Technique: Left: CT. Right: PSMA PET, same axial level, 18F tracer. PET matrix 200×200, 4.1 mm in-plane voxel size.
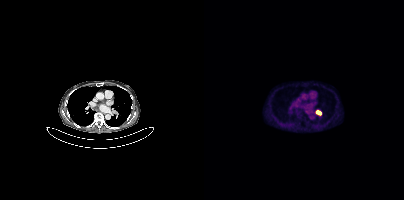
Findings: Coordinates are pixels of the whole 404×200 image, on the PET (right) panel. PSMA-avid tumor lesion bounding box (x0, y0)-(x1, y1): (315, 110)-(321, 115).